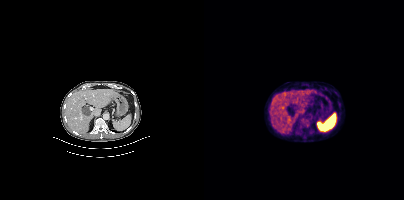
Findings: Coordinates are pixels of the whole 404×200 image, on the PET (right) panel. PSMA-avid tumor lesion bounding box (x1, y1, x2, y2): x1=299 y1=117 x2=311 y2=127.
Technique: Left: CT. Right: PSMA PET, same axial level, [18F]PSMA-1007 tracer.